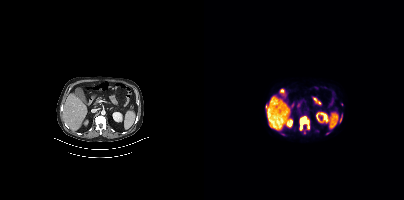
Technique: Left: CT. Right: PSMA PET, same axial level, 18F-PSMA tracer. slice 167 of 367.
Findings: Coordinates are pixels of the whole 404×200 image, on the PET (right) panel. (showing 2 of 3 foci) PSMA-avid tumor lesion bounding box (x0, y0)-(x1, y1): (300, 117)-(309, 129). Small PSMA-avid focus (2 to 4 PET voxels across) near (center x, center y): (340, 119).